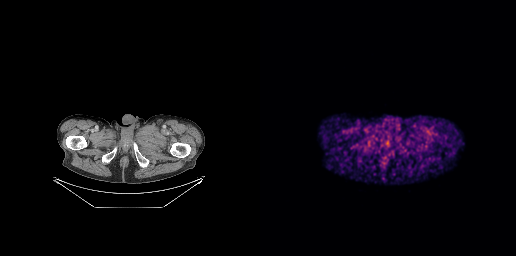
modality: PSMA PET/CT | tracer: [68Ga]Ga-PSMA-11 | view: axial
No tumor lesions annotated on this slice.